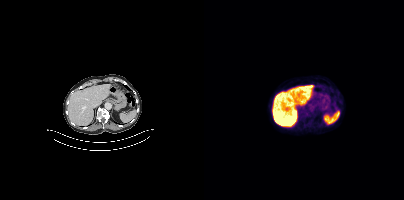
No PSMA-avid tumor lesions on this slice. Left: CT. Right: PSMA PET, same axial level, [18F]PSMA-1007 tracer. Acquired on Siemens Biograph mCT Flow 20. PET matrix 200×200, 4.1 mm in-plane voxel size.